- Left: CT. Right: PSMA PET, same axial level, 18F-PSMA tracer
- slice position z = -996 mm
- PET matrix 200×200, 4.1 mm in-plane voxel size
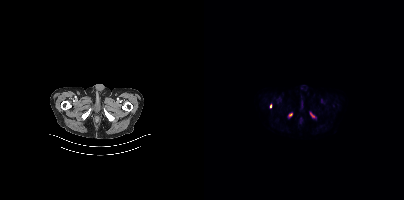
Findings: Coordinates are pixels of the whole 404×200 image, on the PET (right) panel. PSMA-avid tumor lesion bounding box (x0, y0)-(x1, y1): (270, 104)-(271, 108). Small PSMA-avid foci (2 to 4 PET voxels across) near (center x, center y): (312, 115); (290, 114).